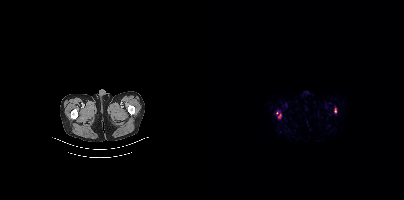
Coordinates are pixels of the whole 404×200 image, on the PET (right) panel. (showing 1 of 3 foci) Small PSMA-avid focus (2 to 4 PET voxels across) near (center x, center y): (335, 111). Paired axial CT (left) and PSMA PET (right), 18F tracer.